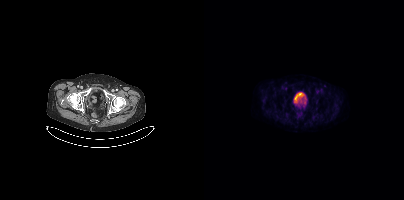
Technique: Two-panel axial: CT | PSMA PET, 18F-PSMA tracer. PET matrix 200×200, 4.1 mm in-plane voxel size.
Findings: No PSMA-avid tumor lesions on this slice.